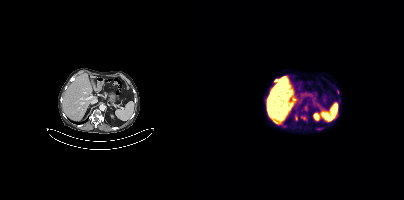
Coordinates are pixels of the whole 404×200 image, on the PET (right) panel. (showing 3 of 4 foci) PSMA-avid tumor lesion bounding boxes (x0,y0,x1,y1): [301,116,306,120] [295,115,297,120] [274,79,278,81]. Paired axial CT (left) and PSMA PET (right), [18F]PSMA-1007 tracer. Acquired on Siemens Biograph mCT Flow 20. Slice position z = -650 mm. PET matrix 200×200, 4.1 mm in-plane voxel size.